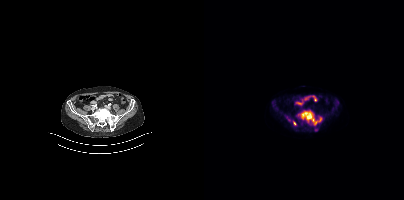
modality: PSMA PET/CT | tracer: 18F-PSMA | view: axial
Coordinates are pixels of the whole 404×200 image, on the PET (right) panel. (showing 6 of 8 foci) PSMA-avid tumor lesion bounding boxes (x0, y0)-(x1, y1): (300, 110)-(321, 126) | (296, 115)-(300, 118) | (336, 102)-(338, 106) | (293, 121)-(296, 125). Small PSMA-avid foci (2 to 4 PET voxels across) near (center x, center y): (316, 129) | (308, 122).